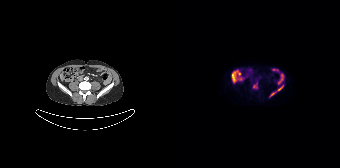
{"modality":"PSMA PET/CT","view":"axial","tracer":"18F","image_size":[340,168],"boxes_on":"pet_panel","coord_format":"x0,y0,x1,y1","lesion_bboxes":[[253,83,257,88],[270,91,276,96],[278,87,282,90]]}